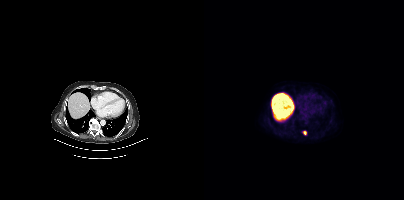
Coordinates are pixels of the whole 404×200 image, on the PET (right) panel. PSMA-avid tumor lesion bounding box (x0,y0,x1,y1): [302,131,306,135]. Left: CT. Right: PSMA PET, same axial level, 18F-PSMA tracer. Slice position z = -586 mm. PET matrix 200×200, 4.1 mm in-plane voxel size.